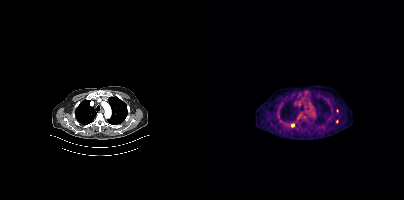
Two-panel axial: CT | PSMA PET, 18F tracer. Slice 304 of 397. PET matrix 200×200, 4.1 mm in-plane voxel size. Coordinates are pixels of the whole 404×200 image, on the PET (right) panel. (showing 2 of 3 foci) Small PSMA-avid foci (2 to 4 PET voxels across) near (center x, center y): (336, 121) / (292, 125).